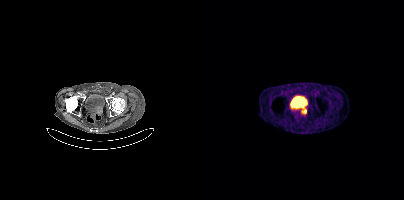
Findings: Coordinates are pixels of the whole 404×200 image, on the PET (right) panel. PSMA-avid tumor lesion bounding box (x0,y0,x1,y1): [301,106,306,115].
Technique: Paired axial CT (left) and PSMA PET (right), 68Ga tracer. acquired on Siemens Biograph mCT Flow 20. slice position z = -1042 mm. PET matrix 200×200, 4.1 mm in-plane voxel size.